modality: PSMA PET/CT | tracer: [18F]PSMA-1007 | view: axial
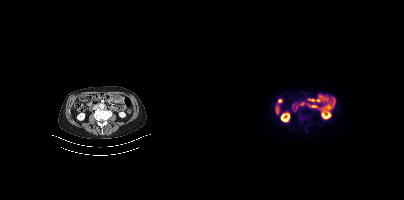
Negative for PSMA-avid disease on this slice.